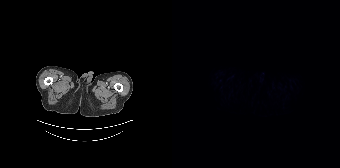
Left: CT. Right: PSMA PET, same axial level, 18F tracer. Slice position z = -1604 mm. Negative for PSMA-avid disease on this slice.